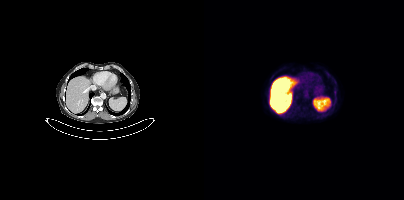
This slice has no annotated PSMA-avid lesion. Two-panel axial: CT | PSMA PET, [18F]PSMA-1007 tracer. Slice 230 of 413. PET matrix 200×200, 4.1 mm in-plane voxel size.